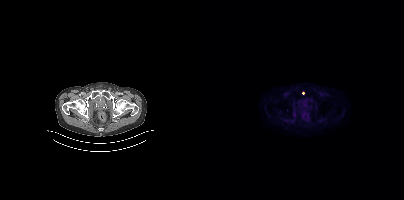
Two-panel axial: CT | PSMA PET, 18F tracer. Only PSMA-avid lesion pieces thinner than 2 PET voxels on this slice (not listed).